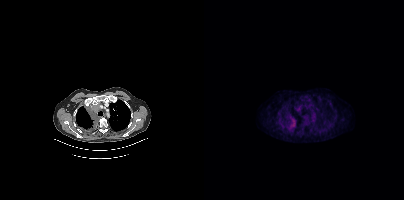
Technique: Paired axial CT (left) and PSMA PET (right), [18F]PSMA-1007 tracer. acquired on Siemens Biograph mCT Flow 20. PET matrix 200×200, 4.1 mm in-plane voxel size.
Findings: Coordinates are pixels of the whole 404×200 image, on the PET (right) panel. PSMA-avid tumor lesion bounding box (x1, y1, x2, y2): x1=288 y1=119 x2=295 y2=129. Small PSMA-avid focus (2 to 4 PET voxels across) near (center x, center y): (298, 109).